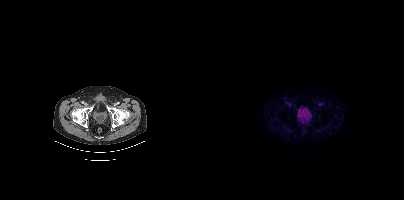
{"modality":"PSMA PET/CT","view":"axial","tracer":"18F-PSMA","image_size":[404,200],"boxes_on":"pet_panel","coord_format":"x0,y0,x1,y1","psma_avid_lesions":false}